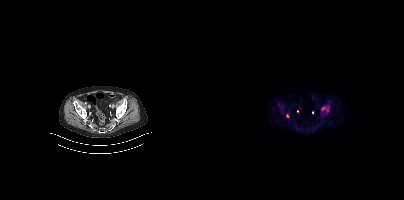
Findings: Coordinates are pixels of the whole 404×200 image, on the PET (right) panel. PSMA-avid tumor lesion bounding boxes (x1, y1, x2, y2): x1=278 y1=102 x2=283 y2=111; x1=321 y1=106 x2=329 y2=112. Small PSMA-avid focus (2 to 4 PET voxels across) near (center x, center y): (287, 115).
Technique: Left: CT. Right: PSMA PET, same axial level, 18F tracer. slice 76 of 401.